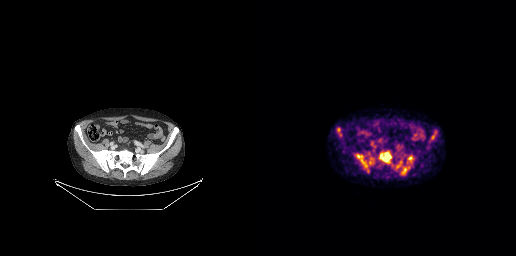
- Left: CT. Right: PSMA PET, same axial level, [18F]PSMA-1007 tracer
- acquired on GE Discovery 690
- slice position z = -643 mm
Findings: Coordinates are pixels of the whole 516×256 image, on the PET (right) panel. (showing 5 of 7 foci) PSMA-avid tumor lesion bounding boxes (x0, y0)-(x1, y1): (398, 160)-(410, 175) | (380, 152)-(391, 163) | (356, 154)-(367, 168) | (407, 155)-(413, 163) | (369, 158)-(373, 164).